modality: PSMA PET/CT | tracer: 18F | view: axial
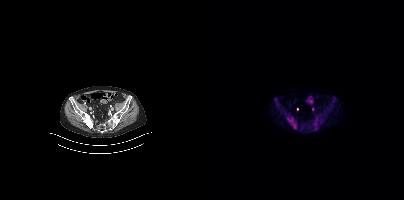
Coordinates are pixels of the whole 404×200 image, on the PET (right) panel. (showing 4 of 6 foci) PSMA-avid tumor lesion bounding boxes (x1, y1, x2, y2): x1=288 y1=117 x2=295 y2=127 / x1=274 y1=98 x2=279 y2=107 / x1=314 y1=120 x2=315 y2=124. Small PSMA-avid focus (2 to 4 PET voxels across) near (center x, center y): (282, 110).